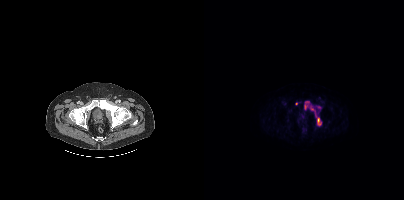
{"modality":"PSMA PET/CT","view":"axial","tracer":"[18F]PSMA-1007","image_size":[404,200],"boxes_on":"pet_panel","coord_format":"x0,y0,x1,y1","partial":true,"lesion_bboxes":[[316,116,321,125],[304,101,309,109],[310,107,315,111]],"small_foci_centers":[[296,103]]}